modality: PSMA PET/CT | tracer: [18F]PSMA-1007 | view: axial | PET matrix: 200×200 | de-identification: face masked with black rectangle
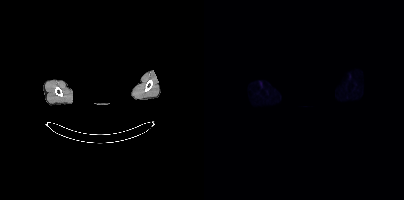
No tumor lesions annotated on this slice.